modality: PSMA PET/CT | tracer: 68Ga-PSMA | view: axial | PET matrix: 168×168
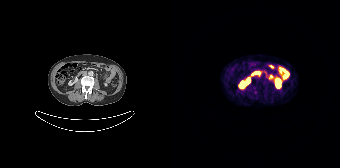
No PSMA-avid tumor lesions on this slice.